- Two-panel axial: CT | PSMA PET, 18F-PSMA tracer
- acquired on GE Discovery 690
- PET matrix 256×256, 2.7 mm in-plane voxel size
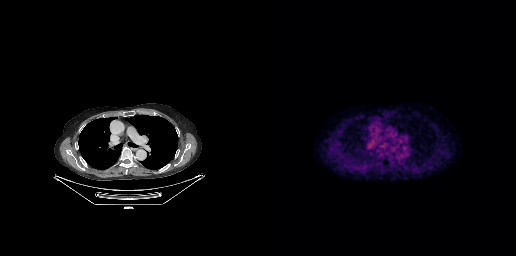
Findings: Negative for PSMA-avid disease on this slice.